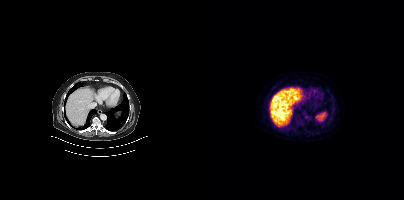
- Left: CT. Right: PSMA PET, same axial level, [18F]PSMA-1007 tracer
- acquired on Siemens Biograph mCT Flow 20
- PET matrix 200×200, 4.1 mm in-plane voxel size
Findings: No tumor lesions annotated on this slice.